modality: PSMA PET/CT | tracer: 18F | view: axial | PET matrix: 200×200
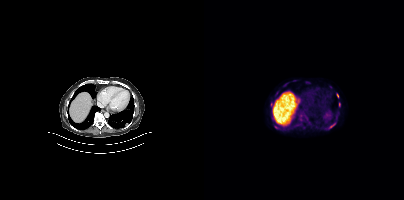
Coordinates are pixels of the whole 404×200 image, on the PET (right) panel. (showing 4 of 6 foci) PSMA-avid tumor lesion bounding boxes (x1, y1, x2, y2): x1=328 y1=122 x2=335 y2=128 | x1=274 y1=125 x2=279 y2=129. Small PSMA-avid foci (2 to 4 PET voxels across) near (center x, center y): (337, 95) | (339, 104).